Left: CT. Right: PSMA PET, same axial level, 18F-PSMA tracer. PET matrix 200×200, 4.1 mm in-plane voxel size.
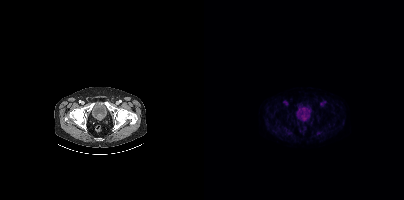
No tumor lesions annotated on this slice.